Technique: Paired axial CT (left) and PSMA PET (right), 18F-PSMA tracer. acquired on GE Discovery 690.
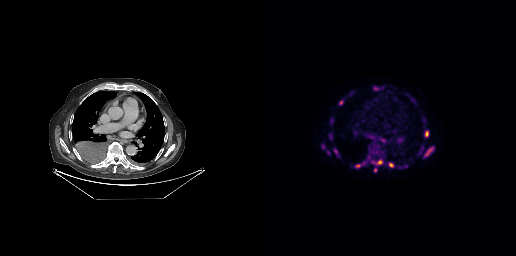
Findings: Coordinates are pixels of the whole 516×256 image, on the PET (right) panel. (showing 11 of 14 foci) PSMA-avid tumor lesion bounding boxes (x0,y0,x1,y1): [425,130,428,137], [425,148,431,155], [376,160,382,164], [389,163,393,167], [334,149,337,154], [356,164,360,167], [330,134,331,138]. Small PSMA-avid foci (2 to 4 PET voxels across) near (center x, center y): (341, 102), (323, 146), (328, 152), (375, 170).